Paired axial CT (left) and PSMA PET (right), 18F-PSMA tracer. Slice position z = -961 mm. The face region was removed for patient privacy by blanking a rectangle over the head.
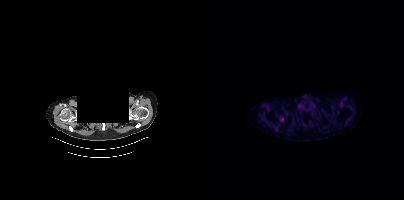
Coordinates are pixels of the whole 404×200 image, on the PET (right) panel. Small PSMA-avid focus (2 to 4 PET voxels across) near (center x, center y): (282, 119).